Technique: Paired axial CT (left) and PSMA PET (right), [18F]PSMA-1007 tracer. acquired on Siemens Biograph mCT Flow 20. PET matrix 200×200, 4.1 mm in-plane voxel size.
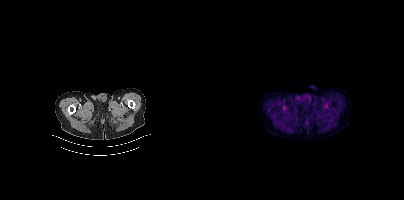
Findings: No PSMA-avid tumor lesions on this slice.